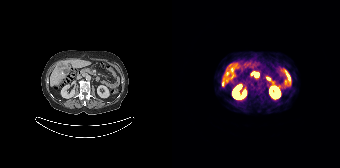
{"modality":"PSMA PET/CT","view":"axial","tracer":"68Ga-PSMA","image_size":[340,168],"boxes_on":"pet_panel","coord_format":"x0,y0,x1,y1","lesion_bboxes":[[225,71,229,75],[222,82,224,86]],"small_foci_centers":[[232,68]]}